Two-panel axial: CT | PSMA PET, 68Ga-PSMA tracer. Acquired on GE Discovery 690.
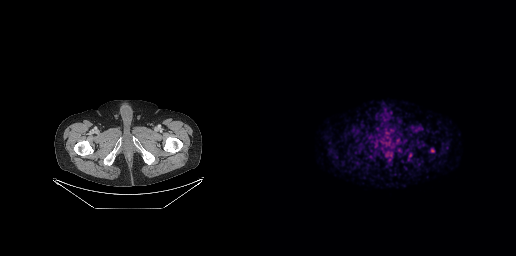
Coordinates are pixels of the whole 516×256 image, on the PET (right) panel. Small PSMA-avid focus (2 to 4 PET voxels across) near (center x, center y): (410, 155).